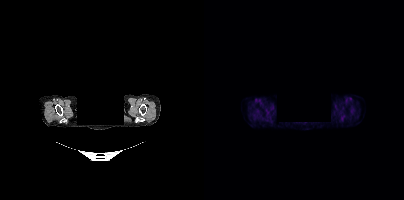
{"image_size":[404,200],"boxes_on":"pet_panel","coord_format":"x0,y0,x1,y1","psma_avid_lesions":false,"deidentification":"facial region redacted","modality":"PSMA PET/CT","view":"axial","tracer":"18F-PSMA"}